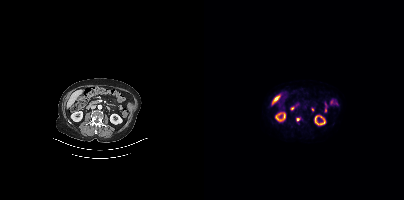
Coordinates are pixels of the whole 404×200 image, on the PET (right) panel. PSMA-avid tumor lesion bounding box (x0,y0,x1,y1): [296,117,302,121]. Left: CT. Right: PSMA PET, same axial level, 18F-PSMA tracer. Acquired on Siemens Biograph mCT Flow 20. PET matrix 200×200, 4.1 mm in-plane voxel size.